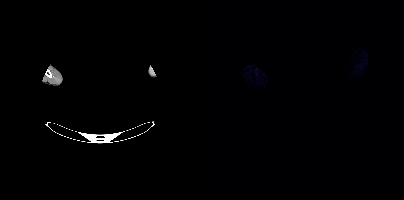
Findings: No tumor lesions annotated on this slice.
Technique: Paired axial CT (left) and PSMA PET (right), 18F tracer. acquired on Siemens Biograph mCT Flow 20. PET matrix 200×200, 4.1 mm in-plane voxel size.
Note: Any black rectangle over the head is a privacy mask, not anatomy.